Left: CT. Right: PSMA PET, same axial level, 18F-PSMA tracer. Acquired on Siemens Biograph mCT Flow 20. PET matrix 200×200, 4.1 mm in-plane voxel size.
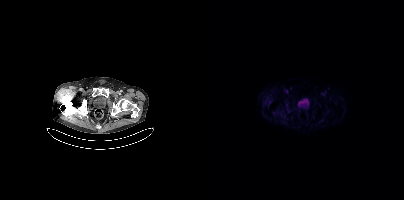
No PSMA-avid tumor lesions on this slice.